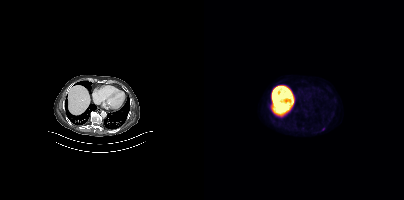
Coordinates are pixels of the whole 404×200 image, on the PET (right) panel. Small PSMA-avid focus (2 to 4 PET voxels across) near (center x, center y): (322, 128).